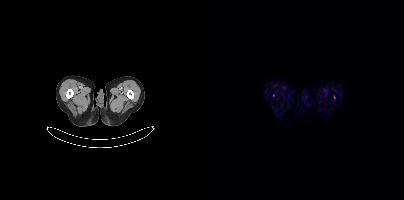
Coordinates are pixels of the whole 404×200 image, on the PET (right) panel. Small PSMA-avid focus (2 to 4 PET voxels across) near (center x, center y): (273, 95).
modality: PSMA PET/CT | tracer: 18F-PSMA | view: axial | PET matrix: 200×200